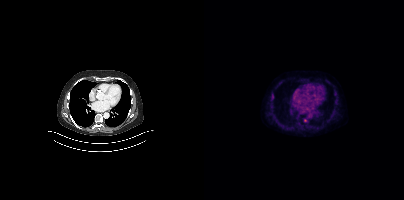
Coordinates are pixels of the whole 404×200 image, on the PET (right) panel. Small PSMA-avid focus (2 to 4 PET voxels across) near (center x, center y): (305, 120).